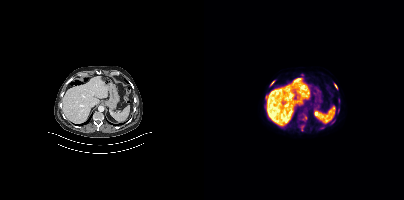
Paired axial CT (left) and PSMA PET (right), 18F-PSMA tracer. Slice position z = -1154 mm.
Coordinates are pixels of the whole 404×200 image, on the PET (right) panel. PSMA-avid tumor lesion bounding boxes:
| # | x0 | y0 | x1 | y1 |
|---|---|---|---|---|
| 1 | 270 | 81 | 274 | 85 |
| 2 | 335 | 84 | 337 | 88 |
Small PSMA-avid foci (2 to 4 PET voxels across) near (center x, center y): (322, 127); (338, 109); (333, 120).